Left: CT. Right: PSMA PET, same axial level, 18F-PSMA tracer.
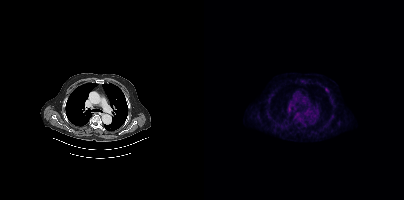
Only PSMA-avid lesion pieces thinner than 2 PET voxels on this slice (not listed).